The head region is masked for de-identification. Paired axial CT (left) and PSMA PET (right), 18F-PSMA tracer. PET matrix 200×200, 4.1 mm in-plane voxel size.
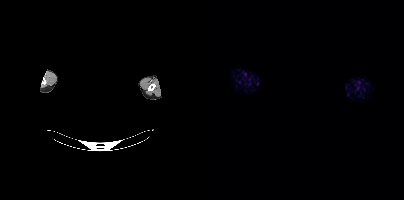
This slice has no annotated PSMA-avid lesion.